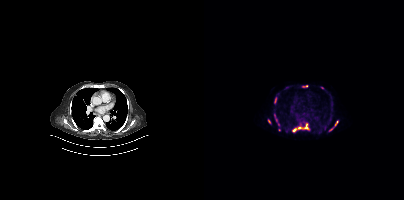
Coordinates are pixels of the whole 404×200 image, on the PET (right) panel. (showing 6 of 9 foci) PSMA-avid tumor lesion bounding boxes (x0,y0,x1,y1): [293,123,309,131], [329,122,337,131], [274,98,276,103], [302,85,307,87], [274,115,277,119], [268,119,270,123].